redaction: rectangular block over head set to black | modality: PSMA PET/CT | tracer: [18F]PSMA-1007 | view: axial | PET matrix: 200×200
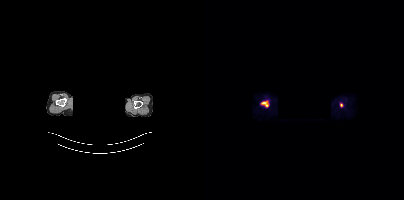
Coordinates are pixels of the whole 404×200 image, on the PET (right) panel. PSMA-avid tumor lesion bounding boxes (x0, y0)-(x1, y1): (261, 101)-(269, 107) | (340, 103)-(342, 107).